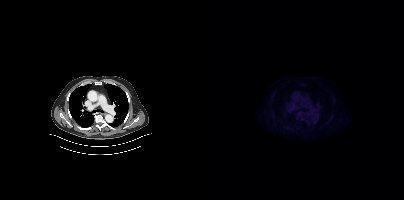
Two-panel axial: CT | PSMA PET, 18F-PSMA tracer. Acquired on Siemens Biograph mCT Flow 20. PET matrix 200×200, 4.1 mm in-plane voxel size. No PSMA-avid tumor lesions on this slice.